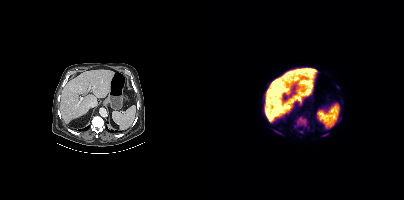
Coordinates are pixels of the whole 404×200 image, on the PET (right) panel. (showing 7 of 8 foci) PSMA-avid tumor lesion bounding boxes (x0, y0)-(x1, y1): (294, 116)-(309, 130) / (299, 131)-(303, 133). Small PSMA-avid foci (2 to 4 PET voxels across) near (center x, center y): (337, 86) / (279, 133) / (274, 130) / (271, 123) / (323, 135).
modality: PSMA PET/CT | tracer: [18F]PSMA-1007 | view: axial